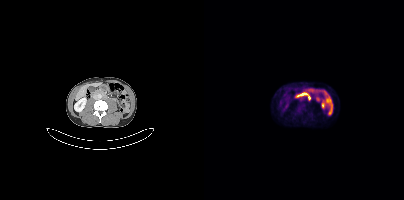
modality: PSMA PET/CT | tracer: 18F-PSMA | view: axial
Coordinates are pixels of the whole 404×200 image, on the PET (right) panel. PSMA-avid tumor lesion bounding box (x0, y0)-(x1, y1): (298, 105)-(303, 110).